modality: PSMA PET/CT | tracer: [18F]PSMA-1007 | view: axial
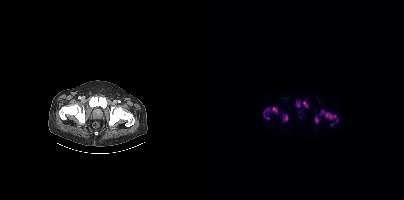
Coordinates are pixels of the whole 404×200 image, on the PET (right) panel. PSMA-avid tumor lesion bounding boxes (x0,y0,x1,y1): [320,109,338,122]; [263,107,277,119]; [295,100,308,107]; [314,116,318,123]; [283,115,287,121]. Small PSMA-avid focus (2 to 4 PET voxels across) near (center x, center y): (332, 124).